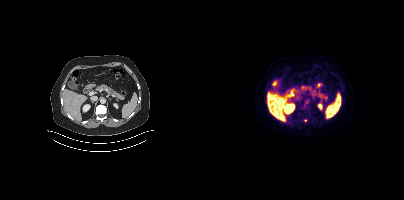
Coordinates are pixels of the whole 404×200 image, on the PET (right) panel. Small PSMA-avid focus (2 to 4 PET voxels across) near (center x, center y): (305, 120).